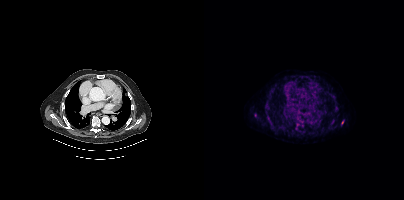
Coordinates are pixels of the whole 404×200 image, on the PET (right) panel. (showing 3 of 7 foci) Small PSMA-avid foci (2 to 4 PET voxels across) near (center x, center y): (342, 122); (255, 115); (297, 124).